Paired axial CT (left) and PSMA PET (right), [18F]PSMA-1007 tracer. Slice position z = -290 mm. PET matrix 200×200, 4.1 mm in-plane voxel size.
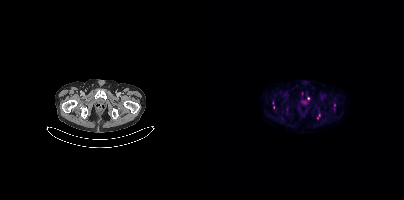
Coordinates are pixels of the whole 404×200 image, on the PET (right) panel. (showing 2 of 7 foci) Small PSMA-avid foci (2 to 4 PET voxels across) near (center x, center y): (273, 107) | (308, 97).